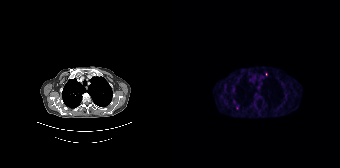
Coordinates are pixels of the whole 340×168 image, on the PET (right) panel. Small PSMA-avid foci (2 to 4 PET voxels across) near (center x, center y): (237, 108); (266, 74).
modality: PSMA PET/CT | tracer: 68Ga | view: axial | PET matrix: 168×168